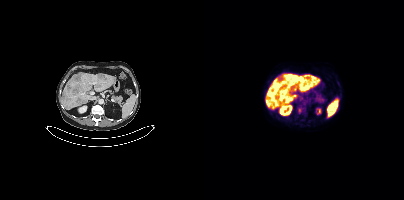
Coordinates are pixels of the whole 404×200 image, on the PET (right) panel. PSMA-avid tumor lesion bounding boxes (x1, y1, x2, y2): x1=295 y1=75 x2=306 y2=81 / x1=274 y1=83 x2=280 y2=89 / x1=300 y1=84 x2=305 y2=89 / x1=298 y1=108 x2=301 y2=112. Small PSMA-avid focus (2 to 4 PET voxels across) near (center x, center y): (301, 98).